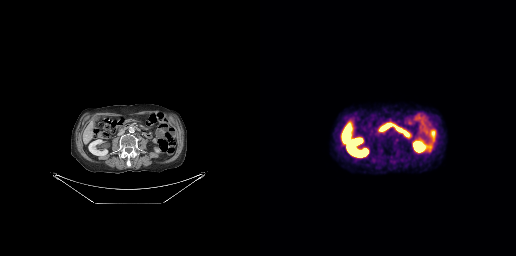
Negative for PSMA-avid disease on this slice. Left: CT. Right: PSMA PET, same axial level, 18F tracer. Slice 127 of 263.